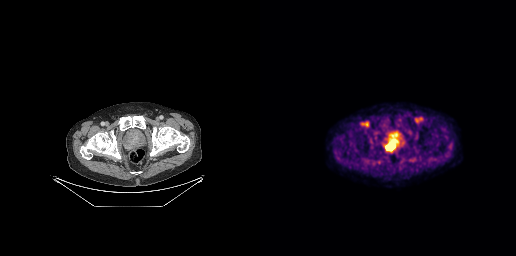
- Two-panel axial: CT | PSMA PET, 18F-PSMA tracer
- slice 60 of 263
- PET matrix 256×256, 2.7 mm in-plane voxel size
Findings: Coordinates are pixels of the whole 516×256 image, on the PET (right) panel. PSMA-avid tumor lesion bounding box (x0, y0)-(x1, y1): (386, 142)-(394, 150).